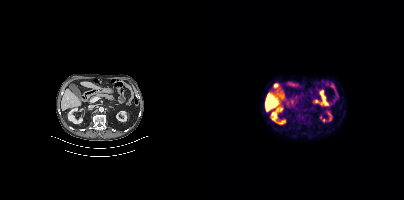
Findings: This slice has no annotated PSMA-avid lesion.
Technique: Paired axial CT (left) and PSMA PET (right), 18F tracer. slice 185 of 427.